Left: CT. Right: PSMA PET, same axial level, [18F]PSMA-1007 tracer. Slice position z = -495 mm.
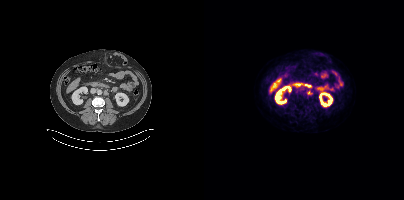
Coordinates are pixels of the whole 404×200 image, on the PET (right) panel. (showing 1 of 2 foci) PSMA-avid tumor lesion bounding box (x1, y1, x2, y2): x1=307 y1=89 x2=312 y2=94.